Paired axial CT (left) and PSMA PET (right), [18F]PSMA-1007 tracer. Slice 53 of 263.
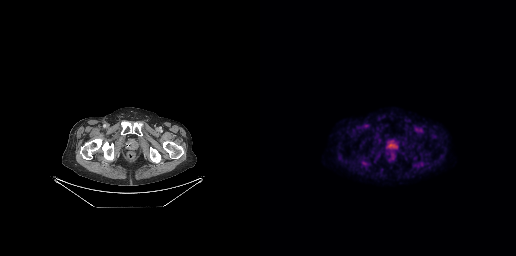
Negative for PSMA-avid disease on this slice.